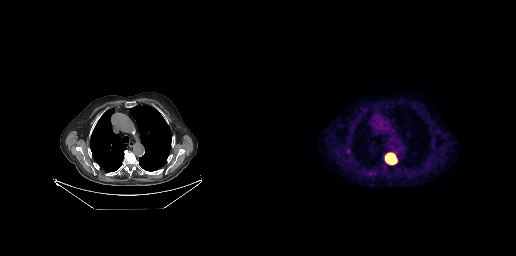
Coordinates are pixels of the whole 516×256 image, on the PET (right) panel. PSMA-avid tumor lesion bounding box (x0, y0)-(x1, y1): (385, 152)-(397, 164).